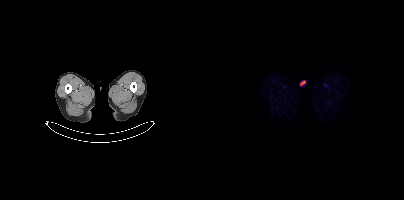
Left: CT. Right: PSMA PET, same axial level, 18F tracer. Slice 12 of 448. Negative for PSMA-avid disease on this slice.